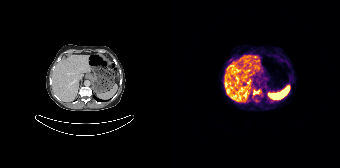
{"modality":"PSMA PET/CT","view":"axial","tracer":"[68Ga]Ga-PSMA-11","image_size":[340,168],"boxes_on":"pet_panel","coord_format":"x0,y0,x1,y1","lesion_bboxes":[[253,90,259,94]]}